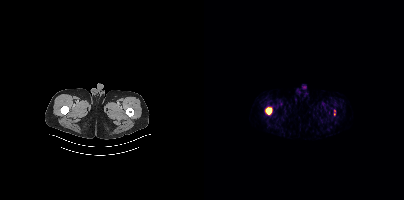
Coordinates are pixels of the whole 404×200 image, on the PET (right) panel. PSMA-avid tumor lesion bounding box (x0, y0)-(x1, y1): (266, 107)-(271, 114).